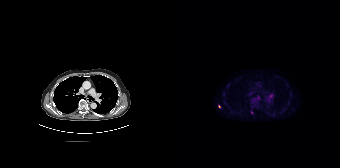
Left: CT. Right: PSMA PET, same axial level, 18F tracer. Slice position z = -783 mm. PET matrix 168×168, 4.1 mm in-plane voxel size. Coordinates are pixels of the whole 340×168 image, on the PET (right) panel. Small PSMA-avid foci (2 to 4 PET voxels across) near (center x, center y): (219, 106) / (251, 112).